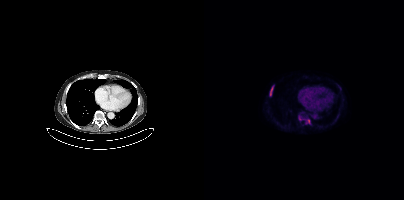
Technique: Two-panel axial: CT | PSMA PET, [18F]PSMA-1007 tracer. acquired on Siemens Biograph mCT Flow 20. slice 266 of 429.
Findings: Coordinates are pixels of the whole 404×200 image, on the PET (right) panel. (showing 3 of 4 foci) PSMA-avid tumor lesion bounding box (x0,y0,x1,y1): [270,91,271,95]. Small PSMA-avid foci (2 to 4 PET voxels across) near (center x, center y): (308, 121); (271, 88).